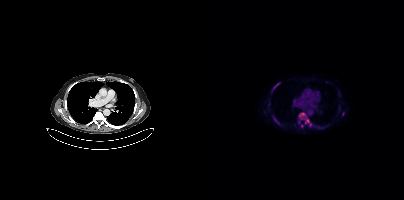
- Paired axial CT (left) and PSMA PET (right), 18F tracer
- acquired on Siemens Biograph mCT Flow 20
- PET matrix 200×200, 4.1 mm in-plane voxel size
Findings: Coordinates are pixels of the whole 404×200 image, on the PET (right) panel. (showing 7 of 10 foci) PSMA-avid tumor lesion bounding boxes (x0, y0)-(x1, y1): (273, 117)-(279, 124) / (273, 83)-(279, 89) / (322, 126)-(327, 128). Small PSMA-avid foci (2 to 4 PET voxels across) near (center x, center y): (306, 121) / (302, 114) / (301, 126) / (342, 114).